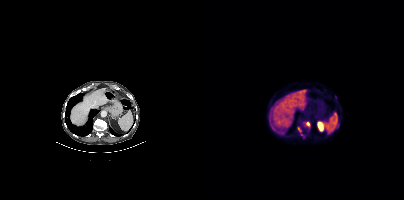
{"image_size":[404,200],"boxes_on":"pet_panel","coord_format":"x0,y0,x1,y1","lesion_bboxes":[[298,127,301,131]],"small_foci_centers":[[307,123],[301,134]],"modality":"PSMA PET/CT","view":"axial","tracer":"[18F]PSMA-1007"}